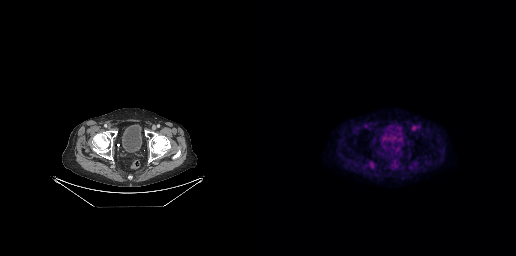
{"modality":"PSMA PET/CT","view":"axial","tracer":"18F","image_size":[516,256],"boxes_on":"pet_panel","coord_format":"x0,y0,x1,y1","psma_avid_lesions":false}